- Paired axial CT (left) and PSMA PET (right), 18F-PSMA tracer
- slice 269 of 448
- PET matrix 200×200, 4.1 mm in-plane voxel size
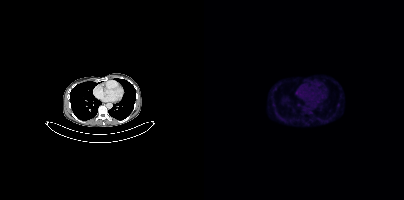
Findings: Coordinates are pixels of the whole 404×200 image, on the PET (right) panel. Small PSMA-avid foci (2 to 4 PET voxels across) near (center x, center y): (297, 92) | (323, 120).